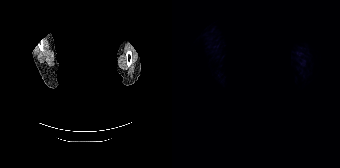
redaction: facial region redacted | modality: PSMA PET/CT | tracer: 18F-PSMA | view: axial | PET matrix: 168×168
Negative for PSMA-avid disease on this slice.